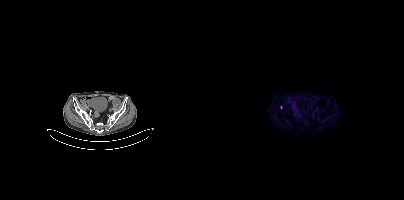
{"image_size":[404,200],"boxes_on":"pet_panel","coord_format":"x0,y0,x1,y1","partial":true,"lesion_bboxes":[],"modality":"PSMA PET/CT","view":"axial","tracer":"18F"}